Facial anatomy redacted by setting a rectangular region of the head to black. Paired axial CT (left) and PSMA PET (right), 68Ga-PSMA tracer. Slice 356 of 385. PET matrix 200×200, 4.1 mm in-plane voxel size.
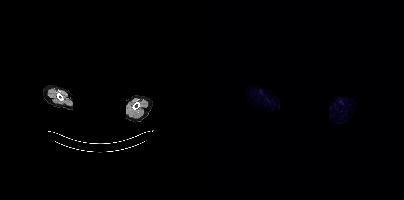
This slice has no annotated PSMA-avid lesion.